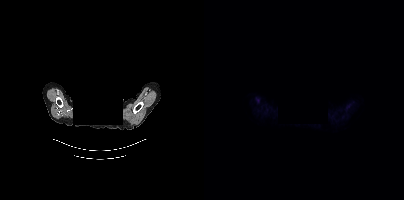
This slice has no annotated PSMA-avid lesion. Paired axial CT (left) and PSMA PET (right), 18F tracer. Slice 337 of 377. PET matrix 200×200, 4.1 mm in-plane voxel size. The face region was removed for patient privacy by blanking a rectangle over the head.